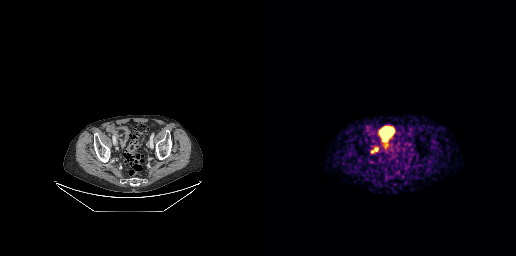
Paired axial CT (left) and PSMA PET (right), [68Ga]Ga-PSMA-11 tracer. Acquired on GE Discovery 690. PET matrix 256×256, 2.7 mm in-plane voxel size. Coordinates are pixels of the whole 516×256 image, on the PET (right) panel. (showing 1 of 2 foci) Small PSMA-avid focus (2 to 4 PET voxels across) near (center x, center y): (376, 149).